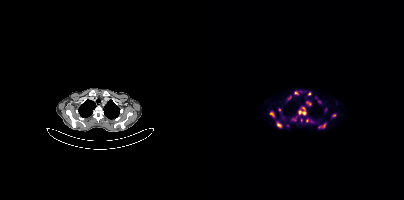
Coordinates are pixels of the whole 404×200 image, on the PET (right) panel. (showing 11 of 18 foci) PSMA-avid tumor lesion bounding boxes (x0, y0)-(x1, y1): (269, 111)-(274, 116) | (299, 111)-(305, 114) | (277, 123)-(281, 127). Small PSMA-avid foci (2 to 4 PET voxels across) near (center x, center y): (289, 97) | (324, 125) | (309, 93) | (279, 109) | (296, 92) | (334, 115) | (309, 103) | (301, 120).